- Paired axial CT (left) and PSMA PET (right), 18F tracer
- PET matrix 200×200, 4.1 mm in-plane voxel size
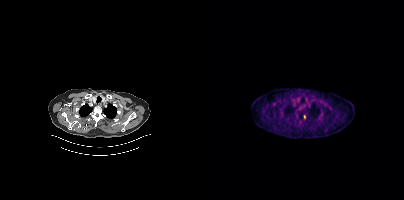
Findings: Coordinates are pixels of the whole 404×200 image, on the PET (right) panel. Small PSMA-avid focus (2 to 4 PET voxels across) near (center x, center y): (304, 116).